Left: CT. Right: PSMA PET, same axial level, 18F-PSMA tracer. Acquired on Siemens Biograph 64-4R TruePoint. Slice 109 of 165.
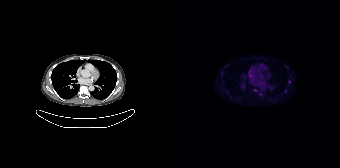
Coordinates are pixels of the whole 340×168 image, on the PET (right) panel. (showing 2 of 3 foci) Small PSMA-avid foci (2 to 4 PET voxels across) near (center x, center y): (289, 81) / (260, 94).